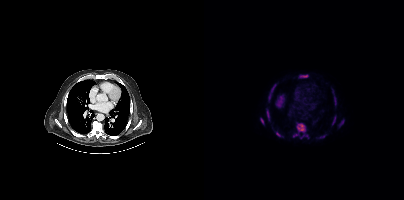
Coordinates are pixels of the whole 404×200 image, on the PET (right) panel. (showing 13 of 14 foci) PSMA-avid tumor lesion bounding boxes (x0, y0)-(x1, y1): (293, 123)-(305, 137); (276, 131)-(283, 137); (300, 75)-(307, 77); (268, 93)-(271, 101); (334, 96)-(336, 105); (339, 120)-(344, 126); (332, 116)-(335, 124); (266, 109)-(268, 114); (272, 84)-(276, 87); (320, 135)-(324, 137); (332, 89)-(333, 93). Small PSMA-avid foci (2 to 4 PET voxels across) near (center x, center y): (306, 135); (303, 135).